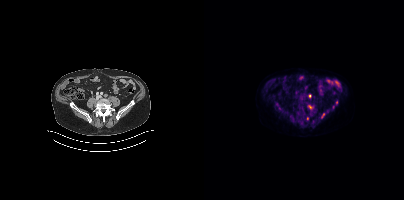
{"modality":"PSMA PET/CT","view":"axial","tracer":"[18F]PSMA-1007","image_size":[404,200],"boxes_on":"pet_panel","coord_format":"x0,y0,x1,y1","partial":true,"lesion_bboxes":[[321,113,325,118]],"small_foci_centers":[[310,106],[336,102],[309,95],[307,118]]}